Two-panel axial: CT | PSMA PET, 68Ga-PSMA tracer. Acquired on GE Discovery 690. PET matrix 256×256, 2.7 mm in-plane voxel size.
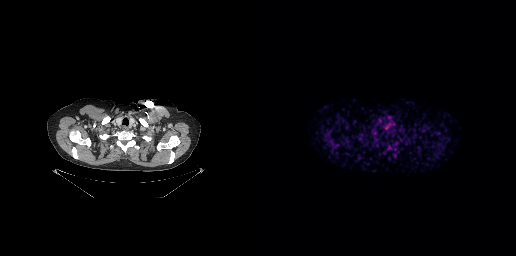
No tumor lesions annotated on this slice.